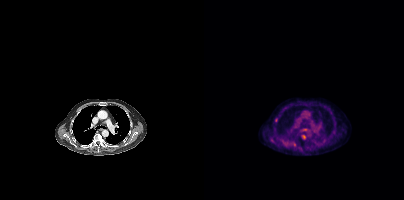
Coordinates are pixels of the whole 404×200 image, on the PET (right) panel. PSMA-avid tumor lesion bounding box (x1, y1, x2, y2): x1=275 y1=118 x2=277 y2=122. Small PSMA-avid foci (2 to 4 PET voxels across) near (center x, center y): (294, 144) | (304, 136).
modality: PSMA PET/CT | tracer: 18F-PSMA | view: axial